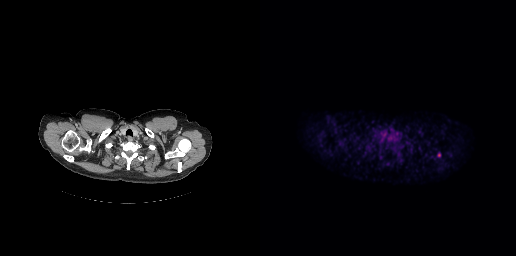
Coordinates are pixels of the whole 516×256 image, on the PET (right) panel. PSMA-avid tumor lesion bounding box (x0,y0,x1,y1): [437,153,440,157].